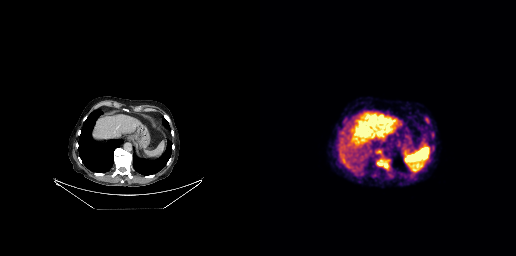
{"modality":"PSMA PET/CT","view":"axial","tracer":"18F","image_size":[516,256],"boxes_on":"pet_panel","coord_format":"x0,y0,x1,y1","lesion_bboxes":[[377,159,388,168],[425,117,429,123],[431,132,434,137]]}